- Two-panel axial: CT | PSMA PET, [18F]PSMA-1007 tracer
- slice position z = -645 mm
- PET matrix 200×200, 4.1 mm in-plane voxel size
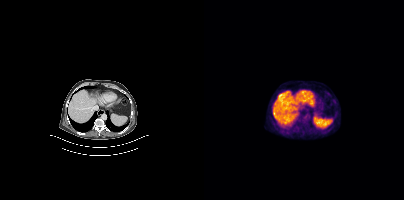
Findings: Negative for PSMA-avid disease on this slice.